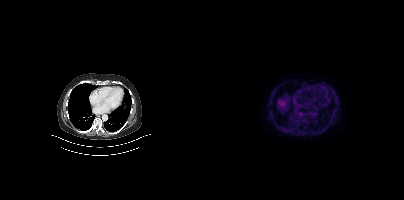
{"image_size":[404,200],"boxes_on":"pet_panel","coord_format":"x0,y0,x1,y1","psma_avid_lesions":false,"modality":"PSMA PET/CT","view":"axial","tracer":"[18F]PSMA-1007"}